Two-panel axial: CT | PSMA PET, 18F-PSMA tracer. Slice position z = -466 mm.
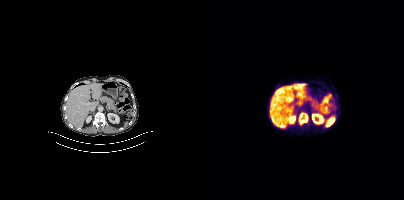
Coordinates are pixels of the whole 404×200 image, on the PET (right) panel. PSMA-avid tumor lesion bounding box (x0, y0)-(x1, y1): (299, 113)-(308, 124).